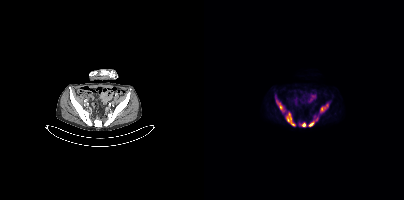
Technique: Paired axial CT (left) and PSMA PET (right), [18F]PSMA-1007 tracer. slice 103 of 409. PET matrix 200×200, 4.1 mm in-plane voxel size.
Findings: Coordinates are pixels of the whole 404×200 image, on the PET (right) panel. PSMA-avid tumor lesion bounding boxes (x1, y1, x2, y2): x1=275 y1=97 x2=295 y2=126 / x1=320 y1=104 x2=328 y2=112 / x1=308 y1=118 x2=318 y2=126 / x1=299 y1=122 x2=306 y2=127.